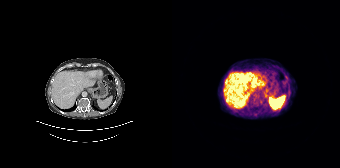
{"modality":"PSMA PET/CT","view":"axial","tracer":"[68Ga]Ga-PSMA-11","image_size":[340,168],"boxes_on":"pet_panel","coord_format":"x0,y0,x1,y1","psma_avid_lesions":false}